Technique: Paired axial CT (left) and PSMA PET (right), 18F tracer. slice 57 of 165. PET matrix 168×168, 4.1 mm in-plane voxel size.
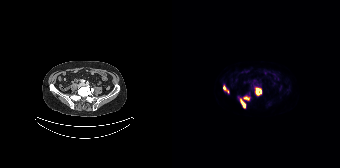
Findings: Coordinates are pixels of the whole 340×168 image, on the PET (right) panel. PSMA-avid tumor lesion bounding boxes (x1, y1, x2, y2): x1=255 y1=87 x2=261 y2=95 / x1=240 y1=98 x2=245 y2=108 / x1=243 y1=96 x2=249 y2=100 / x1=223 y1=85 x2=228 y2=93.